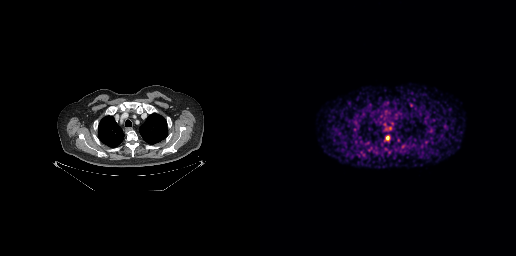
Only PSMA-avid lesion pieces thinner than 2 PET voxels on this slice (not listed).
modality: PSMA PET/CT | tracer: [68Ga]Ga-PSMA-11 | view: axial